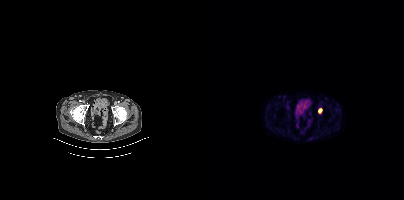
{"modality":"PSMA PET/CT","view":"axial","tracer":"18F","image_size":[404,200],"boxes_on":"pet_panel","coord_format":"x0,y0,x1,y1","partial":true,"lesion_bboxes":[],"small_foci_centers":[[320,110]]}